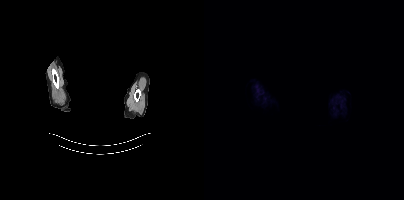
Two-panel axial: CT | PSMA PET, 18F-PSMA tracer. Slice position z = -935 mm. A rectangle over the head was blacked out to remove identifiable facial features. No tumor lesions annotated on this slice.